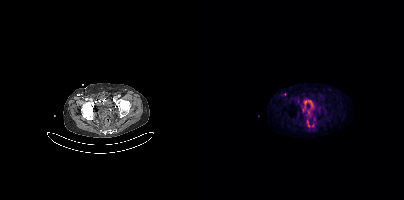
- Two-panel axial: CT | PSMA PET, [18F]PSMA-1007 tracer
- acquired on Siemens Biograph mCT Flow 20
- PET matrix 200×200, 4.1 mm in-plane voxel size
Findings: Coordinates are pixels of the whole 404×200 image, on the PET (right) panel. (showing 4 of 5 foci) PSMA-avid tumor lesion bounding box (x0, y0)-(x1, y1): (307, 120)-(309, 126). Small PSMA-avid foci (2 to 4 PET voxels across) near (center x, center y): (308, 112); (285, 94); (312, 125).